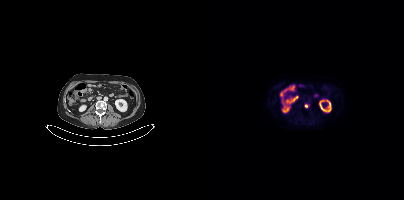
{"image_size":[404,200],"boxes_on":"pet_panel","coord_format":"x0,y0,x1,y1","lesion_bboxes":[],"small_foci_centers":[[305,106]],"modality":"PSMA PET/CT","view":"axial","tracer":"[18F]PSMA-1007"}